Left: CT. Right: PSMA PET, same axial level, 18F-PSMA tracer.
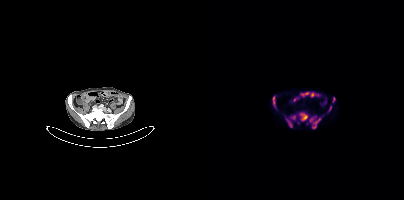
Coordinates are pixels of the whole 404×200 image, on the PET (right) panel. PSMA-avid tumor lesion bounding boxes (x1, y1, x2, y2): x1=286 y1=115 x2=295 y2=127; x1=299 y1=112 x2=308 y2=120; x1=312 y1=118 x2=320 y2=128; x1=272 y1=96 x2=275 y2=107; x1=332 y1=97 x2=335 y2=102; x1=328 y1=106 x2=331 y2=111. Small PSMA-avid focus (2 to 4 PET voxels across) near (center x, center y): (311, 119).